Privacy masking over the head, with the pixels inside a rectangle set to black. Paired axial CT (left) and PSMA PET (right), 18F-PSMA tracer. Slice position z = -898 mm. PET matrix 200×200, 4.1 mm in-plane voxel size.
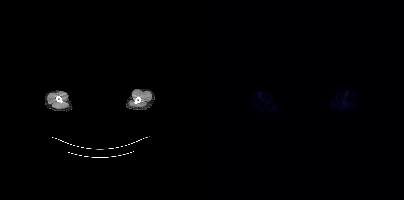
Negative for PSMA-avid disease on this slice.